Technique: Two-panel axial: CT | PSMA PET, 18F tracer. PET matrix 256×256, 2.7 mm in-plane voxel size.
Note: The head region is masked for de-identification.
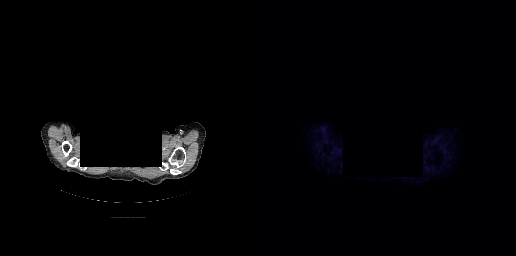
Findings: No tumor lesions annotated on this slice.